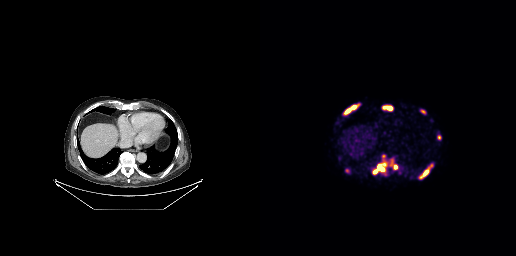
- Paired axial CT (left) and PSMA PET (right), 68Ga-PSMA tracer
- slice position z = -456 mm
- PET matrix 256×256, 2.7 mm in-plane voxel size
Findings: Coordinates are pixels of the whole 516×256 image, on the PET (right) panel. (showing 12 of 13 foci) PSMA-avid tumor lesion bounding boxes (x0,y0,x1,y1): [420,168,429,178] [383,106,392,110] [373,165,380,174] [351,105,357,109] [344,109,348,114] [437,135,441,139] [394,165,397,169]. Small PSMA-avid foci (2 to 4 PET voxels across) near (center x, center y): (347, 170) (384, 164) (382, 170) (422, 110) (383, 155).